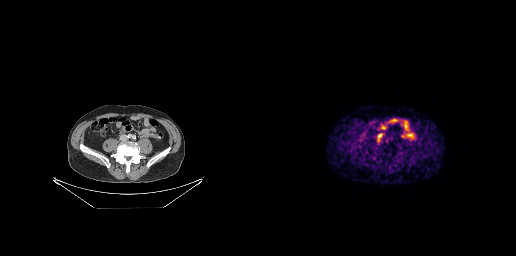
modality: PSMA PET/CT | tracer: 68Ga | view: axial | PET matrix: 256×256
Coordinates are pixels of the whole 516×256 image, on the PET (right) panel. PSMA-avid tumor lesion bounding box (x1, y1, x2, y2): x1=377 y1=133 x2=382 y2=142.